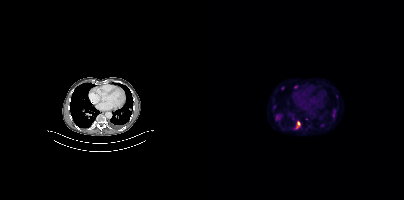
Findings: Coordinates are pixels of the whole 404×200 image, on the PET (right) panel. PSMA-avid tumor lesion bounding boxes (x1, y1, x2, y2): x1=276 y1=114 x2=281 y2=120 | x1=296 y1=121 x2=300 y2=128. Small PSMA-avid foci (2 to 4 PET voxels across) near (center x, center y): (334, 110) | (282, 87) | (322, 124) | (296, 86) | (333, 115) | (273, 106).
Technique: Left: CT. Right: PSMA PET, same axial level, 18F-PSMA tracer.